modality: PSMA PET/CT | tracer: 18F-PSMA | view: axial | PET matrix: 200×200
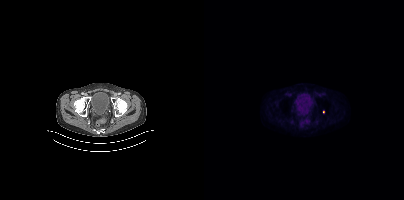
Coordinates are pixels of the whole 404×200 image, on the PET (right) panel. Small PSMA-avid focus (2 to 4 PET voxels across) near (center x, center y): (323, 111).